- Two-panel axial: CT | PSMA PET, [18F]PSMA-1007 tracer
- PET matrix 168×168, 4.1 mm in-plane voxel size
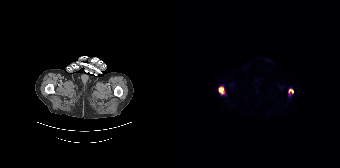
Findings: Coordinates are pixels of the whole 340×168 image, on the PET (right) panel. PSMA-avid tumor lesion bounding boxes (x0, y0)-(x1, y1): (218, 86)-(225, 94); (288, 89)-(293, 93).